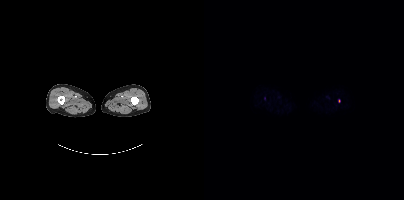
Two-panel axial: CT | PSMA PET, 18F tracer. Only PSMA-avid lesion pieces thinner than 2 PET voxels on this slice (not listed).